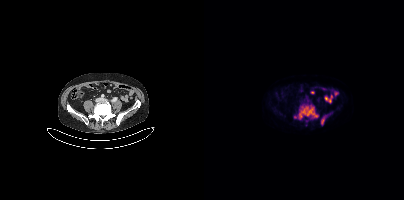
{"modality":"PSMA PET/CT","view":"axial","tracer":"[18F]PSMA-1007","image_size":[404,200],"boxes_on":"pet_panel","coord_format":"x0,y0,x1,y1","lesion_bboxes":[[298,105,318,119],[321,115,326,125]],"small_foci_centers":[[295,117]]}